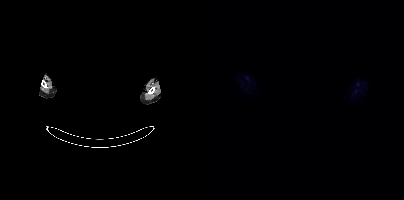
Technique: Paired axial CT (left) and PSMA PET (right), [18F]PSMA-1007 tracer. acquired on Siemens Biograph mCT Flow 20. PET matrix 200×200, 4.1 mm in-plane voxel size.
Note: Face de-identified by blanking a block of the head.
Findings: No tumor lesions annotated on this slice.